- Two-panel axial: CT | PSMA PET, [18F]PSMA-1007 tracer
- acquired on Siemens Biograph mCT Flow 20
- slice 199 of 377
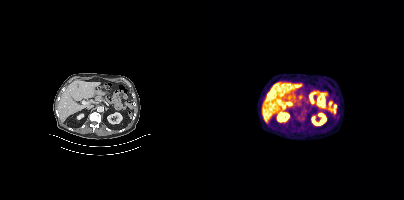
Findings: No tumor lesions annotated on this slice.